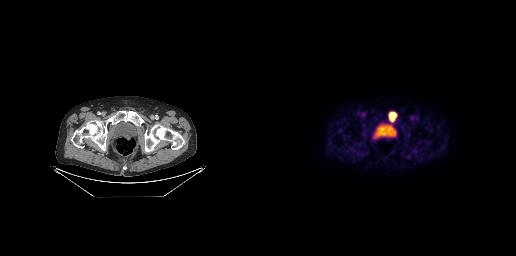
{"modality":"PSMA PET/CT","view":"axial","tracer":"18F-PSMA","image_size":[516,256],"boxes_on":"pet_panel","coord_format":"x0,y0,x1,y1","lesion_bboxes":[[389,112,396,121]]}